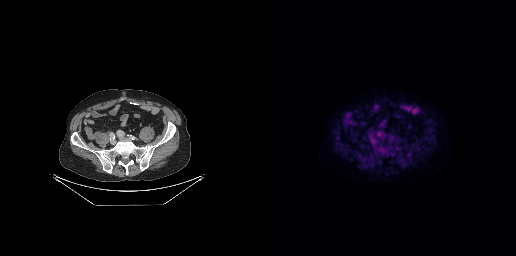
{"image_size":[516,256],"boxes_on":"pet_panel","coord_format":"x0,y0,x1,y1","partial":true,"lesion_bboxes":[],"modality":"PSMA PET/CT","view":"axial","tracer":"[18F]PSMA-1007"}